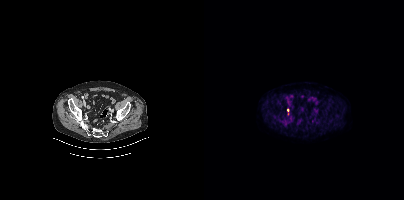
Coordinates are pixels of the whole 404×200 image, on the PET (right) panel. (showing 1 of 2 foci) Small PSMA-avid focus (2 to 4 PET voxels across) near (center x, center y): (288, 113).